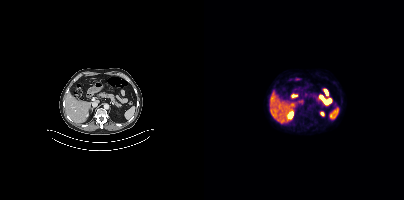
No PSMA-avid tumor lesions on this slice.